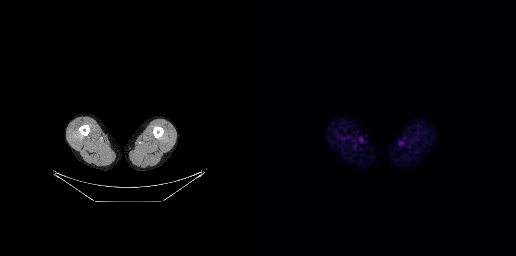
No tumor lesions annotated on this slice. Two-panel axial: CT | PSMA PET, 18F tracer. Acquired on GE Discovery 690.